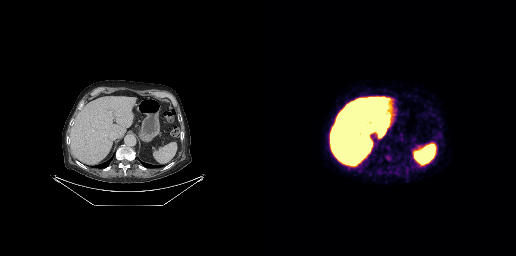
{"modality":"PSMA PET/CT","view":"axial","tracer":"18F","image_size":[516,256],"boxes_on":"pet_panel","coord_format":"x0,y0,x1,y1","lesion_bboxes":[],"small_foci_centers":[[387,157]]}